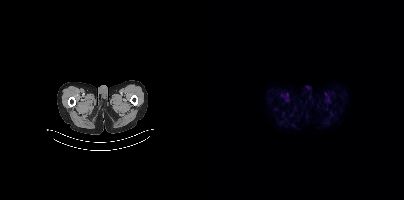
{"modality":"PSMA PET/CT","view":"axial","tracer":"[18F]PSMA-1007","image_size":[404,200],"boxes_on":"pet_panel","coord_format":"x0,y0,x1,y1","psma_avid_lesions":false}